Technique: Left: CT. Right: PSMA PET, same axial level, 18F tracer. acquired on Siemens Biograph mCT Flow 20.
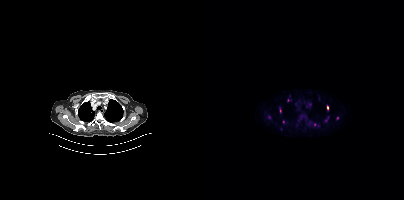
Findings: Coordinates are pixels of the whole 404×200 image, on the PET (right) panel. (showing 4 of 6 foci) Small PSMA-avid foci (2 to 4 PET voxels across) near (center x, center y): (327, 107); (337, 118); (283, 121); (314, 124).